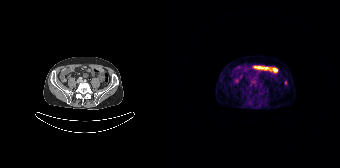
Technique: Paired axial CT (left) and PSMA PET (right), [68Ga]Ga-PSMA-11 tracer. slice position z = -1199 mm.
Findings: Coordinates are pixels of the whole 340×168 image, on the PET (right) panel. Small PSMA-avid focus (2 to 4 PET voxels across) near (center x, center y): (285, 82).